Technique: Left: CT. Right: PSMA PET, same axial level, [68Ga]Ga-PSMA-11 tracer. acquired on Siemens Biograph mCT Flow 20. slice 144 of 397.
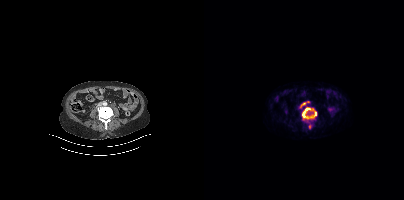
Findings: Coordinates are pixels of the whole 404×200 image, on the PET (right) panel. PSMA-avid tumor lesion bounding box (x0,y0,x1,y1): [302,107,316,123]. Small PSMA-avid foci (2 to 4 PET voxels across) near (center x, center y): (310, 126); (300, 106).